modality: PSMA PET/CT | tracer: [18F]PSMA-1007 | view: axial
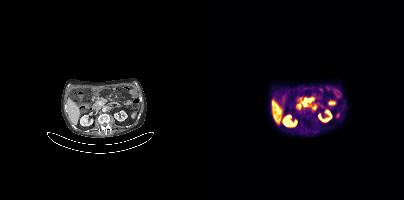
Coordinates are pixels of the whole 404×200 image, on the PET (right) panel. PSMA-avid tumor lesion bounding box (x1, y1, x2, y2): x1=300 y1=97 x2=314 y2=105.